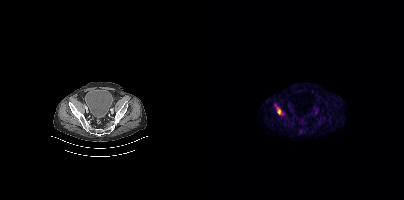
- Left: CT. Right: PSMA PET, same axial level, [18F]PSMA-1007 tracer
Findings: Coordinates are pixels of the whole 404×200 image, on the PET (right) panel. PSMA-avid tumor lesion bounding box (x0,y0,x1,y1): [277,108,280,114].